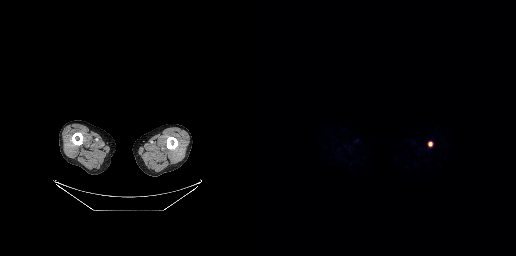
Paired axial CT (left) and PSMA PET (right), [68Ga]Ga-PSMA-11 tracer. Coordinates are pixels of the whole 516×256 image, on the PET (right) panel. PSMA-avid tumor lesion bounding box (x1, y1, x2, y2): x1=428 y1=142 x2=432 y2=146.